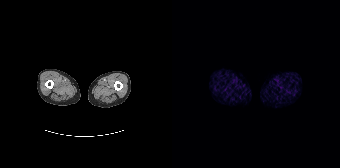
Technique: Two-panel axial: CT | PSMA PET, 68Ga-PSMA tracer. PET matrix 168×168, 4.1 mm in-plane voxel size.
Findings: No PSMA-avid tumor lesions on this slice.